- Left: CT. Right: PSMA PET, same axial level, [18F]PSMA-1007 tracer
- slice 61 of 401
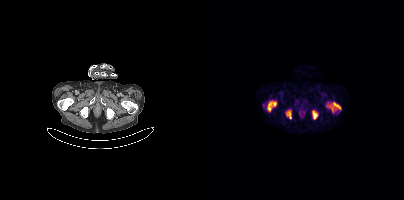
Findings: Coordinates are pixels of the whole 404×200 image, on the PET (right) panel. PSMA-avid tumor lesion bounding boxes (x0, y0)-(x1, y1): (327, 102)-(341, 112) / (268, 101)-(276, 110) / (286, 110)-(291, 118) / (312, 110)-(317, 119).